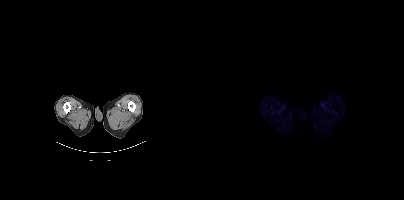
Left: CT. Right: PSMA PET, same axial level, [18F]PSMA-1007 tracer. Acquired on Siemens Biograph mCT Flow 20. Slice position z = -543 mm. No tumor lesions annotated on this slice.